modality: PSMA PET/CT | tracer: 18F-PSMA | view: axial | PET matrix: 200×200
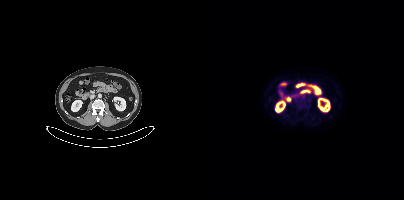
No PSMA-avid tumor lesions on this slice.